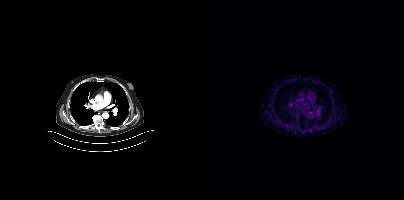
- Paired axial CT (left) and PSMA PET (right), 68Ga-PSMA tracer
- slice position z = -1094 mm
- PET matrix 200×200, 4.1 mm in-plane voxel size
Findings: This slice has no annotated PSMA-avid lesion.